Paired axial CT (left) and PSMA PET (right), [68Ga]Ga-PSMA-11 tracer. Slice 298 of 429. PET matrix 200×200, 4.1 mm in-plane voxel size.
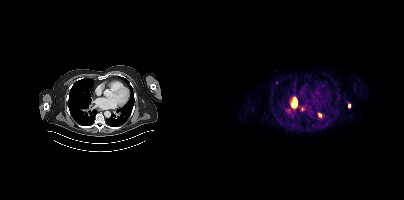
Coordinates are pixels of the whole 404×200 image, on the PET (right) panel. PSMA-avid tumor lesion bounding box (x0,y0,x1,y1): [292,97,296,106]. Small PSMA-avid foci (2 to 4 PET voxels across) near (center x, center y): (320, 115) (289, 110) (349, 105) (301, 109).